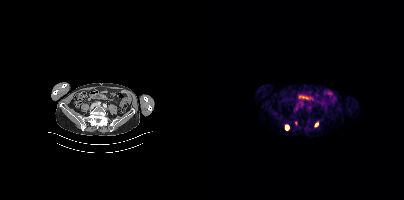
{"modality":"PSMA PET/CT","view":"axial","tracer":"18F-PSMA","image_size":[404,200],"boxes_on":"pet_panel","coord_format":"x0,y0,x1,y1","lesion_bboxes":[[284,124,289,130]],"small_foci_centers":[[316,124],[295,123]]}